- Left: CT. Right: PSMA PET, same axial level, [68Ga]Ga-PSMA-11 tracer
- acquired on Siemens Biograph 64-4R TruePoint
- slice position z = -694 mm
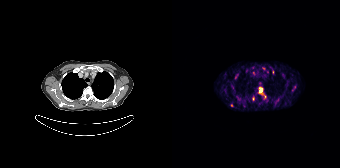
Findings: Coordinates are pixels of the whole 340×168 image, on the PET (right) panel. (showing 6 of 10 foci) PSMA-avid tumor lesion bounding boxes (x0,y0,x1,y1): [259,87,263,94] [292,85,296,91]. Small PSMA-avid foci (2 to 4 PET voxels across) near (center x, center y): (253, 99) (231, 105) (283, 76) (237, 74).